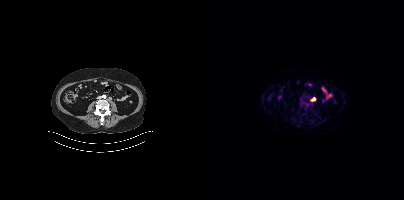
Coordinates are pixels of the whole 404×200 image, on the PET (right) panel. PSMA-avid tumor lesion bounding box (x0, y0)-(x1, y1): (311, 97)-(315, 101).
modality: PSMA PET/CT | tracer: [18F]PSMA-1007 | view: axial | PET matrix: 200×200